- Two-panel axial: CT | PSMA PET, 18F-PSMA tracer
- acquired on GE Discovery 690
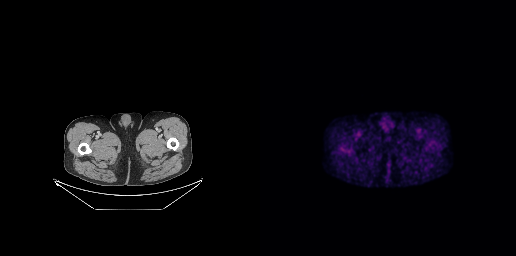
Findings: Negative for PSMA-avid disease on this slice.